- Left: CT. Right: PSMA PET, same axial level, 68Ga-PSMA tracer
- slice position z = -1618 mm
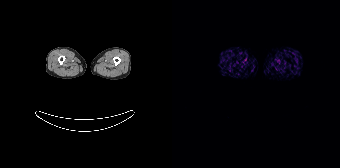
Findings: No tumor lesions annotated on this slice.